Paired axial CT (left) and PSMA PET (right), 18F-PSMA tracer. PET matrix 200×200, 4.1 mm in-plane voxel size.
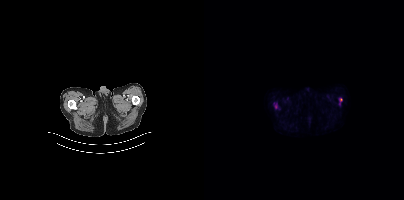
Coordinates are pixels of the whole 404×200 image, on the PET (right) panel. Small PSMA-avid foci (2 to 4 PET voxels across) near (center x, center y): (340, 99) | (275, 106).